Two-panel axial: CT | PSMA PET, [68Ga]Ga-PSMA-11 tracer.
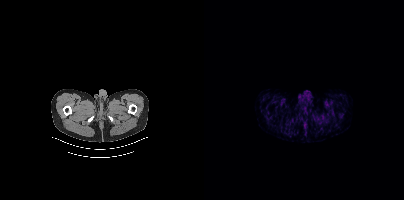
No tumor lesions annotated on this slice.